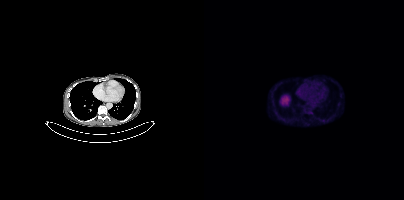
Coordinates are pixels of the whole 404×200 image, on the PET (right) panel. PSMA-avid tumor lesion bounding box (x0,y0,x1,y1): [321,119,325,122].